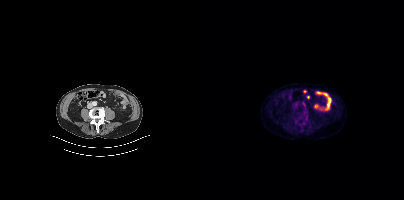
No tumor lesions annotated on this slice.